modality: PSMA PET/CT | tracer: [68Ga]Ga-PSMA-11 | view: axial
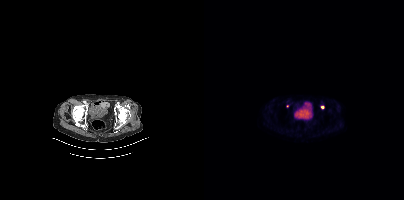
Coordinates are pixels of the whole 404×200 image, on the PET (right) panel. Small PSMA-avid foci (2 to 4 PET voxels across) near (center x, center y): (322, 107) (287, 105).